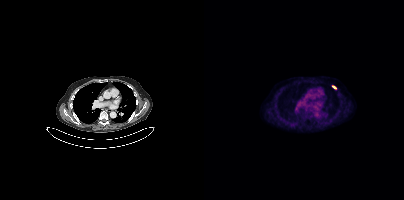
modality: PSMA PET/CT | tracer: 18F-PSMA | view: axial
Coordinates are pixels of the whole 404×200 image, on the PET (right) panel. Small PSMA-avid focus (2 to 4 PET voxels across) near (center x, center y): (333, 87).